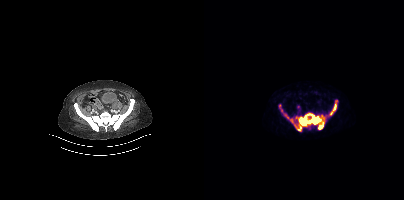
Left: CT. Right: PSMA PET, same axial level, 68Ga tracer. Acquired on Siemens Biograph mCT Flow 20. Slice 108 of 397. Coordinates are pixels of the whole 404×200 image, on the PET (right) panel. PSMA-avid tumor lesion bounding boxes (x0,y0,x1,y1): [291,113,325,130]; [327,100,337,116]; [278,105,289,118].